modality: PSMA PET/CT | tracer: 18F | view: axial | PET matrix: 200×200
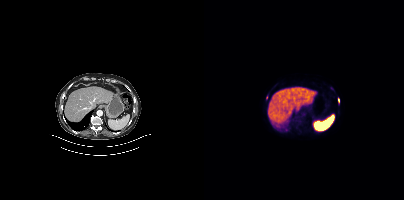
Coordinates are pixels of the whole 404×200 image, on the PET (right) panel. Small PSMA-avid foci (2 to 4 PET voxels across) near (center x, center y): (266, 97) | (338, 100).